Left: CT. Right: PSMA PET, same axial level, [68Ga]Ga-PSMA-11 tracer. Acquired on Siemens Biograph 64-4R TruePoint. PET matrix 168×168, 4.1 mm in-plane voxel size.
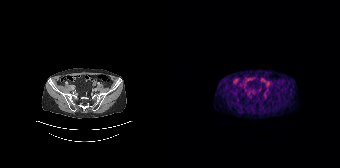
No PSMA-avid tumor lesions on this slice.